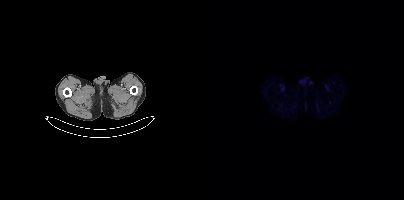
Two-panel axial: CT | PSMA PET, 18F tracer. Slice position z = -931 mm. No PSMA-avid tumor lesions on this slice.